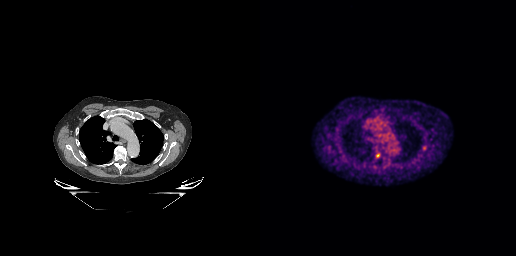
- Paired axial CT (left) and PSMA PET (right), 18F-PSMA tracer
Findings: Coordinates are pixels of the whole 516×256 image, on the PET (right) panel. PSMA-avid tumor lesion bounding box (x0,y0,x1,y1): [376,153,379,157].